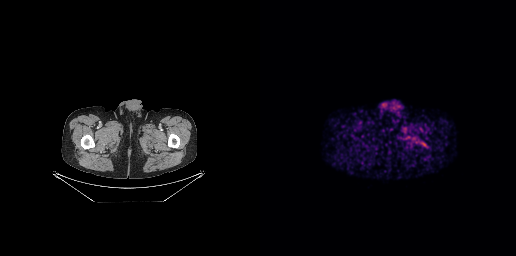
Technique: Left: CT. Right: PSMA PET, same axial level, [68Ga]Ga-PSMA-11 tracer. slice position z = -916 mm. PET matrix 256×256, 2.7 mm in-plane voxel size.
Findings: This slice has no annotated PSMA-avid lesion.